- Paired axial CT (left) and PSMA PET (right), 18F-PSMA tracer
- slice 199 of 411
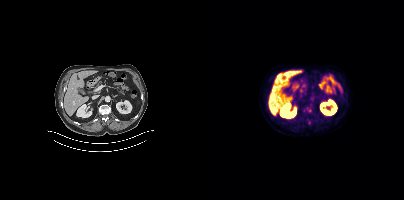
Findings: Only PSMA-avid lesion pieces thinner than 2 PET voxels on this slice (not listed).